Technique: Paired axial CT (left) and PSMA PET (right), 18F-PSMA tracer.
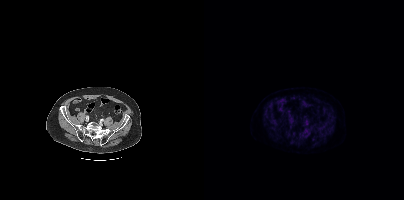
Findings: This slice has no annotated PSMA-avid lesion.